A region was redacted for de-identification by setting it to black. Left: CT. Right: PSMA PET, same axial level, 68Ga tracer. Slice position z = -145 mm. PET matrix 168×168, 4.1 mm in-plane voxel size.
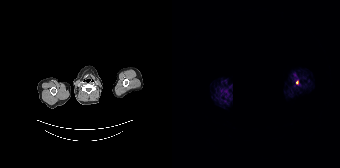
Coordinates are pixels of the whole 340×168 image, on the PET (right) panel. Small PSMA-avid focus (2 to 4 PET voxels across) near (center x, center y): (297, 82).